- Paired axial CT (left) and PSMA PET (right), [68Ga]Ga-PSMA-11 tracer
- acquired on Siemens Biograph mCT Flow 20
- PET matrix 200×200, 4.1 mm in-plane voxel size
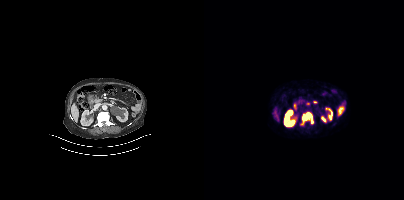
Findings: Coordinates are pixels of the whole 404×200 image, on the PET (right) panel. PSMA-avid tumor lesion bounding box (x0,y0,x1,y1): [300,112,313,125]. Small PSMA-avid foci (2 to 4 PET voxels across) near (center x, center y): (307, 103) (273, 112).